Technique: Two-panel axial: CT | PSMA PET, 68Ga tracer. acquired on GE Discovery 690. PET matrix 256×256, 2.7 mm in-plane voxel size.
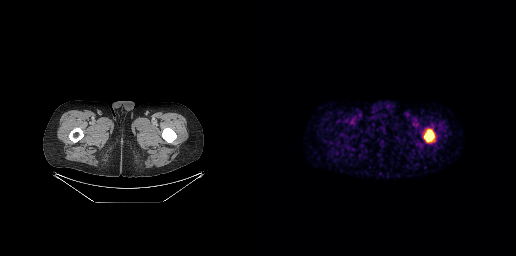
Findings: Coordinates are pixels of the whole 516×256 image, on the PET (right) panel. PSMA-avid tumor lesion bounding box (x0, y0)-(x1, y1): (424, 129)-(434, 141).